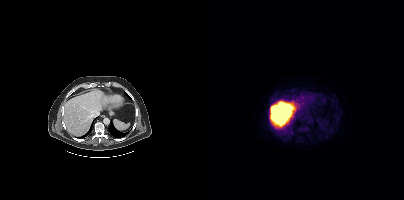
{"modality":"PSMA PET/CT","view":"axial","tracer":"[18F]PSMA-1007","image_size":[404,200],"boxes_on":"pet_panel","coord_format":"x0,y0,x1,y1","psma_avid_lesions":false}